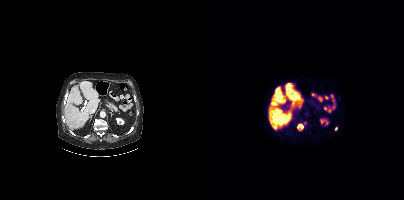
Technique: Two-panel axial: CT | PSMA PET, 18F-PSMA tracer. slice 213 of 389. PET matrix 200×200, 4.1 mm in-plane voxel size.
Findings: Coordinates are pixels of the whole 404×200 image, on the PET (right) panel. (showing 1 of 2 foci) PSMA-avid tumor lesion bounding box (x1, y1, x2, y2): x1=298 y1=124 x2=303 y2=130.